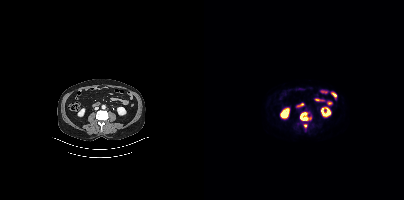
Coordinates are pixels of the whole 404×200 image, on the PET (right) panel. (showing 2 of 3 foci) PSMA-avid tumor lesion bounding box (x1, y1, x2, y2): x1=300 y1=112 x2=308 y2=120. Small PSMA-avid focus (2 to 4 PET voxels across) near (center x, center y): (305, 125).